Technique: Paired axial CT (left) and PSMA PET (right), 18F-PSMA tracer. acquired on Siemens Biograph mCT Flow 20. slice position z = -1188 mm. PET matrix 200×200, 4.1 mm in-plane voxel size.
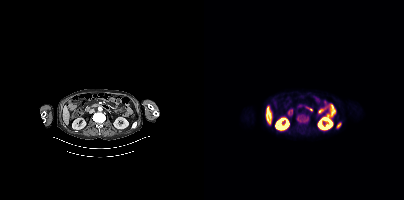
Findings: Coordinates are pixels of the whole 404×200 image, on the PET (right) panel. PSMA-avid tumor lesion bounding boxes (x0, y0)-(x1, y1): (297, 115)-(308, 122) / (336, 122)-(341, 128).